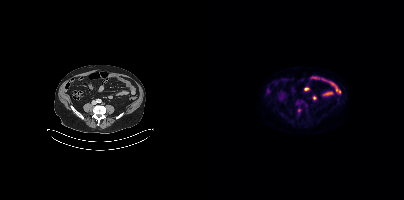
Two-panel axial: CT | PSMA PET, 18F-PSMA tracer. Acquired on Siemens Biograph mCT Flow 20. Coordinates are pixels of the whole 404×200 image, on the PET (right) panel. Small PSMA-avid focus (2 to 4 PET voxels across) near (center x, center y): (298, 110).